deidentification: face masked with black rectangle | modality: PSMA PET/CT | tracer: 18F | view: axial | PET matrix: 200×200
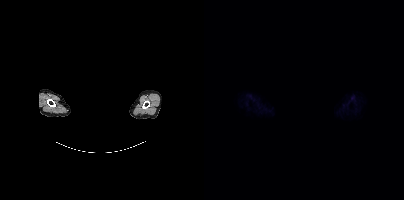
No PSMA-avid tumor lesions on this slice.